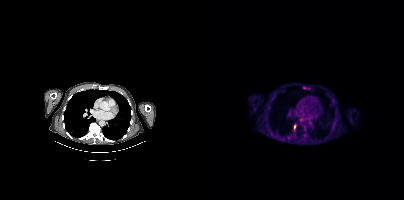
Coordinates are pixels of the whole 404×200 image, on the PET (right) panel. PSMA-avid tumor lesion bounding box (x0, y0)-(x1, y1): (294, 124)-(296, 130). Small PSMA-avid focus (2 to 4 PET voxels across) near (center x, center y): (304, 87).